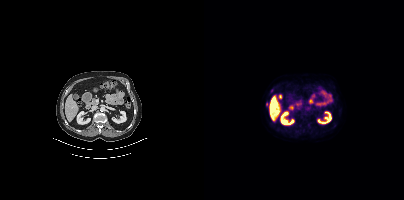
Coordinates are pixels of the whole 404×200 image, on the PET (right) panel. Small PSMA-avid focus (2 to 4 PET voxels across) near (center x, center y): (267, 103). Two-panel axial: CT | PSMA PET, 18F tracer. PET matrix 200×200, 4.1 mm in-plane voxel size.